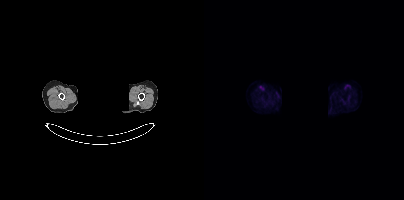
No tumor lesions annotated on this slice. Privacy masking over the head, with the pixels inside a rectangle set to black. Paired axial CT (left) and PSMA PET (right), 18F tracer. Acquired on Siemens Biograph mCT Flow 20.